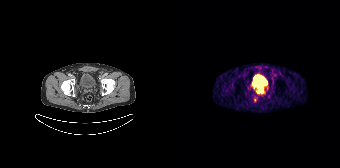
{"modality":"PSMA PET/CT","view":"axial","tracer":"68Ga-PSMA","image_size":[340,168],"boxes_on":"pet_panel","coord_format":"x0,y0,x1,y1","lesion_bboxes":[[256,90,262,93]],"small_foci_centers":[[255,99]]}